Technique: Paired axial CT (left) and PSMA PET (right), 18F-PSMA tracer. acquired on Siemens Biograph mCT Flow 20. PET matrix 200×200, 4.1 mm in-plane voxel size.
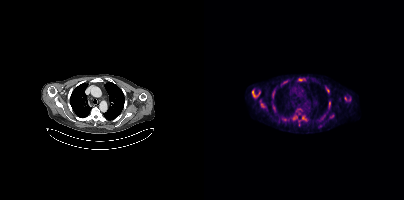
Findings: Coordinates are pixels of the whole 404×200 image, on the PET (right) panel. (showing 9 of 14 foci) PSMA-avid tumor lesion bounding boxes (x0,y0,x1,y1): [302,116,306,120], [298,78,303,80], [252,91,255,96], [272,94,274,98], [329,102,330,107], [293,116,297,119]. Small PSMA-avid foci (2 to 4 PET voxels across) near (center x, center y): (327, 90), (345, 98), (323, 116).